The face region was removed for patient privacy by blanking a rectangle over the head.
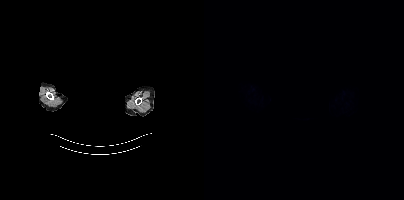
No tumor lesions annotated on this slice.